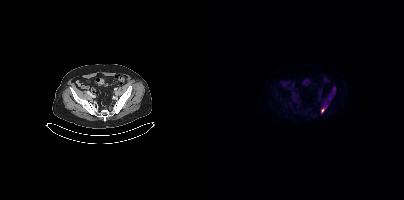
modality: PSMA PET/CT | tracer: 18F | view: axial | PET matrix: 200×200
Coordinates are pixels of the whole 404×200 image, on the PET (right) panel. PSMA-avid tumor lesion bounding box (x0, y0)-(x1, y1): (321, 106)-(326, 112).